Two-panel axial: CT | PSMA PET, 18F tracer. PET matrix 200×200, 4.1 mm in-plane voxel size.
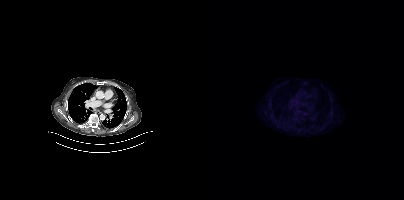
This slice has no annotated PSMA-avid lesion.